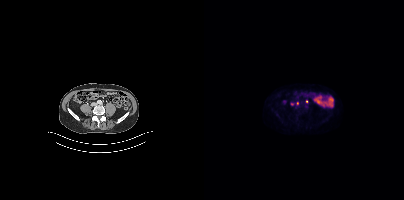
Technique: Paired axial CT (left) and PSMA PET (right), 18F-PSMA tracer. acquired on Siemens Biograph mCT Flow 20.
Findings: Coordinates are pixels of the whole 404×200 image, on the PET (right) panel. Small PSMA-avid foci (2 to 4 PET voxels across) near (center x, center y): (292, 104) | (306, 101) | (297, 103).